Technique: Paired axial CT (left) and PSMA PET (right), 18F-PSMA tracer. slice position z = -1536 mm. PET matrix 200×200, 4.1 mm in-plane voxel size.
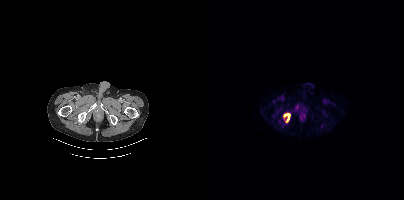
Findings: Coordinates are pixels of the whole 404×200 image, on the PET (right) panel. PSMA-avid tumor lesion bounding box (x1, y1, x2, y2): x1=284 y1=113 x2=289 y2=121.